Left: CT. Right: PSMA PET, same axial level, 18F tracer. Slice position z = -1095 mm. PET matrix 200×200, 4.1 mm in-plane voxel size.
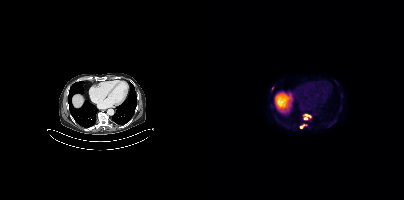
Coordinates are pixels of the whole 404×200 image, on the PET (right) panel. (showing 3 of 4 foci) PSMA-avid tumor lesion bounding boxes (x0, y0)-(x1, y1): (300, 124)-(307, 128) / (303, 114)-(306, 119). Small PSMA-avid focus (2 to 4 PET voxels across) near (center x, center y): (272, 88).